Paired axial CT (left) and PSMA PET (right), [18F]PSMA-1007 tracer. Slice 42 of 389.
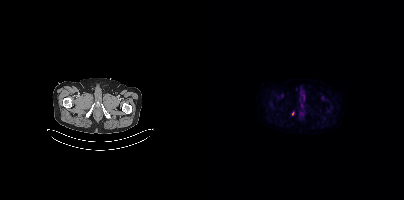
Coordinates are pixels of the whole 404×200 image, on the PET (right) panel. Small PSMA-avid focus (2 to 4 PET voxels across) near (center x, center y): (292, 113).